Technique: Left: CT. Right: PSMA PET, same axial level, [18F]PSMA-1007 tracer. slice position z = -418 mm. PET matrix 200×200, 4.1 mm in-plane voxel size.
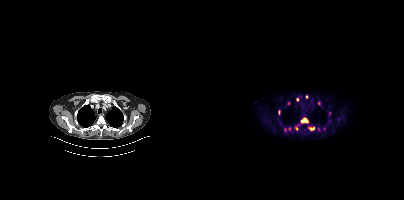
Findings: Coordinates are pixels of the whole 404×200 image, on the PET (right) panel. (showing 8 of 9 foci) PSMA-avid tumor lesion bounding boxes (x0, y0)-(x1, y1): (301, 117)-(308, 123) | (308, 127)-(314, 130) | (295, 126)-(298, 130). Small PSMA-avid foci (2 to 4 PET voxels across) near (center x, center y): (285, 129) | (306, 96) | (297, 99) | (318, 103) | (289, 128).